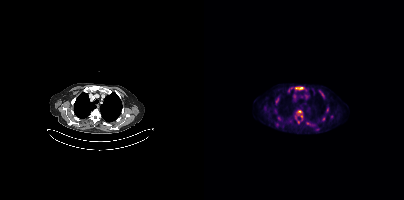
- Paired axial CT (left) and PSMA PET (right), 18F tracer
- PET matrix 200×200, 4.1 mm in-plane voxel size
Findings: Coordinates are pixels of the whole 404×200 image, on the PET (right) panel. (showing 5 of 8 foci) PSMA-avid tumor lesion bounding boxes (x0, y0)-(x1, y1): (295, 86)-(304, 89); (320, 91)-(324, 98); (276, 99)-(278, 103). Small PSMA-avid foci (2 to 4 PET voxels across) near (center x, center y): (299, 111); (323, 118).